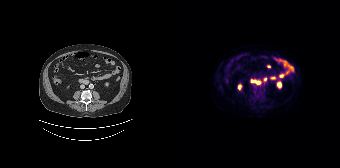
- Two-panel axial: CT | PSMA PET, 18F tracer
- acquired on Siemens Biograph 64-4R TruePoint
- slice position z = -1356 mm
- PET matrix 168×168, 4.1 mm in-plane voxel size
Findings: Negative for PSMA-avid disease on this slice.